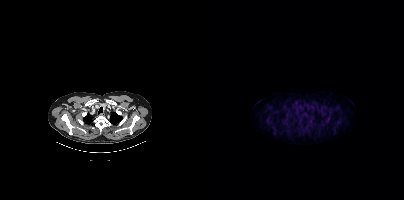
Paired axial CT (left) and PSMA PET (right), 18F tracer. Acquired on Siemens Biograph mCT Flow 20. Slice position z = -1035 mm. No tumor lesions annotated on this slice.